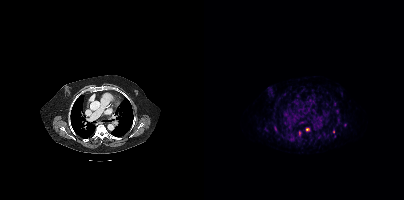
Technique: Paired axial CT (left) and PSMA PET (right), 68Ga-PSMA tracer. acquired on Siemens Biograph mCT Flow 20.
Findings: Coordinates are pixels of the whole 404×200 image, on the PET (right) panel. (showing 2 of 3 foci) PSMA-avid tumor lesion bounding box (x1, y1, x2, y2): x1=299 y1=131 x2=301 y2=135. Small PSMA-avid focus (2 to 4 PET voxels across) near (center x, center y): (306, 130).